modality: PSMA PET/CT | tracer: [68Ga]Ga-PSMA-11 | view: axial
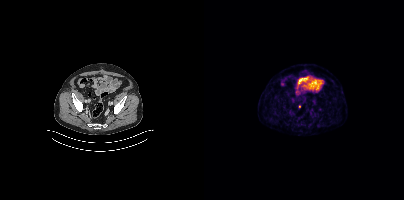
Coordinates are pixels of the whole 404×200 image, on the PET (right) panel. Small PSMA-avid focus (2 to 4 PET voxels across) near (center x, center y): (299, 106).